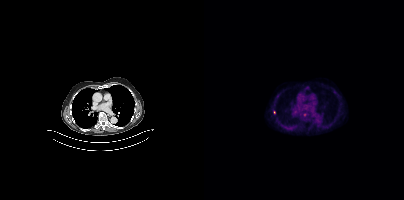
Coordinates are pixels of the whole 404×200 image, on the PET (right) panel. (showing 3 of 4 foci) Small PSMA-avid foci (2 to 4 PET voxels across) near (center x, center y): (274, 112); (318, 125); (304, 114).
modality: PSMA PET/CT | tracer: [18F]PSMA-1007 | view: axial